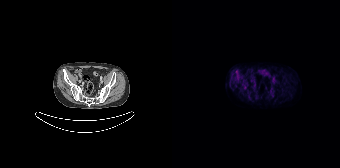
Coordinates are pixels of the whole 340×168 image, on the PET (right) panel. PSMA-avid tumor lesion bounding box (x1, y1, x2, y2): x1=270 y1=88 x2=272 y2=92.